Technique: Paired axial CT (left) and PSMA PET (right), 68Ga tracer. acquired on Siemens Biograph mCT Flow 20.
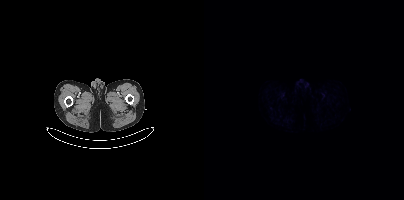
Findings: Only PSMA-avid lesion pieces thinner than 2 PET voxels on this slice (not listed).